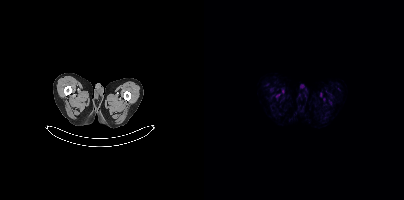
{"modality":"PSMA PET/CT","view":"axial","tracer":"18F","image_size":[404,200],"boxes_on":"pet_panel","coord_format":"x0,y0,x1,y1","psma_avid_lesions":false}